- Paired axial CT (left) and PSMA PET (right), [68Ga]Ga-PSMA-11 tracer
- acquired on Siemens Biograph mCT Flow 20
- slice position z = -1560 mm
- PET matrix 200×200, 4.1 mm in-plane voxel size
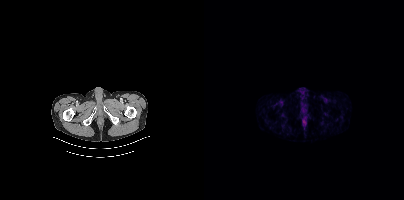
Findings: No tumor lesions annotated on this slice.